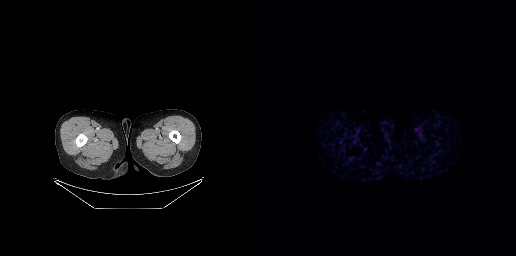
{"modality":"PSMA PET/CT","view":"axial","tracer":"68Ga","image_size":[516,256],"boxes_on":"pet_panel","coord_format":"x0,y0,x1,y1","psma_avid_lesions":false}